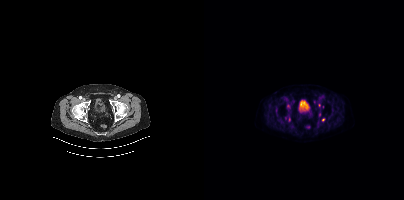
Findings: Coordinates are pixels of the whole 404×200 image, on the PET (right) panel. (showing 3 of 4 foci) Small PSMA-avid foci (2 to 4 PET voxels across) near (center x, center y): (323, 119); (289, 119); (319, 114).
- Two-panel axial: CT | PSMA PET, 18F-PSMA tracer
- slice 70 of 407